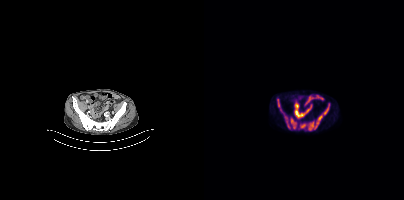
modality: PSMA PET/CT | tracer: [18F]PSMA-1007 | view: axial
Coordinates are pixels of the whole 404×200 image, on the PET (right) panel. PSMA-avid tumor lesion bounding boxes (x0, y0)-(x1, y1): (300, 103)-(329, 130) | (290, 117)-(296, 128) | (284, 114)-(290, 127) | (277, 99)-(280, 109).